modality: PSMA PET/CT | tracer: 68Ga-PSMA | view: axial
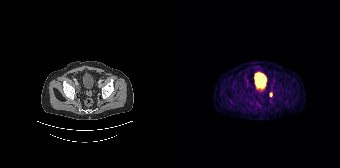
Coordinates are pixels of the whole 340×168 image, on the PET (right) panel. Small PSMA-avid focus (2 to 4 PET voxels across) near (center x, center y): (270, 94).